- Left: CT. Right: PSMA PET, same axial level, [68Ga]Ga-PSMA-11 tracer
- acquired on GE Discovery 690
- slice 105 of 263
- PET matrix 256×256, 2.7 mm in-plane voxel size
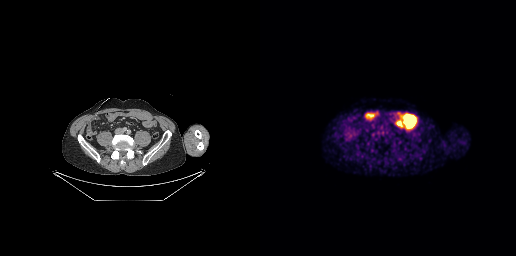
Findings: Only PSMA-avid lesion pieces thinner than 2 PET voxels on this slice (not listed).